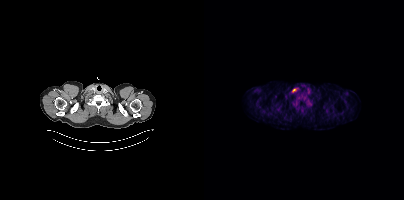
modality: PSMA PET/CT | tracer: 18F-PSMA | view: axial | PET matrix: 200×200
Coordinates are pixels of the whole 404×200 image, on the PET (right) panel. Small PSMA-avid focus (2 to 4 PET voxels across) near (center x, center y): (294, 90).